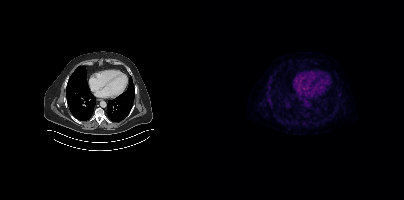
Negative for PSMA-avid disease on this slice.